- Left: CT. Right: PSMA PET, same axial level, 18F-PSMA tracer
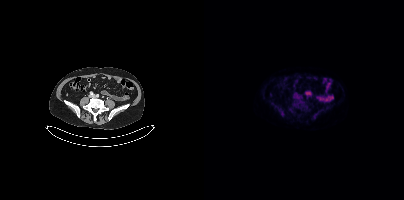
Findings: Negative for PSMA-avid disease on this slice.